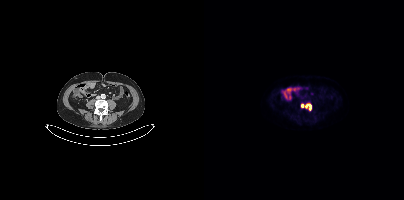
Findings: Coordinates are pixels of the whole 404×200 image, on the PET (right) panel. PSMA-avid tumor lesion bounding box (x0, y0)-(x1, y1): (306, 104)-(311, 109). Small PSMA-avid focus (2 to 4 PET voxels across) near (center x, center y): (302, 105).
- Paired axial CT (left) and PSMA PET (right), [18F]PSMA-1007 tracer
- acquired on Siemens Biograph mCT Flow 20
- slice 161 of 421